Technique: Left: CT. Right: PSMA PET, same axial level, [18F]PSMA-1007 tracer. slice position z = -573 mm.
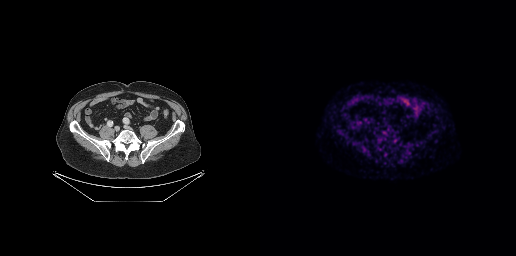
Findings: No tumor lesions annotated on this slice.